Paired axial CT (left) and PSMA PET (right), 18F-PSMA tracer. Slice 281 of 409. PET matrix 200×200, 4.1 mm in-plane voxel size.
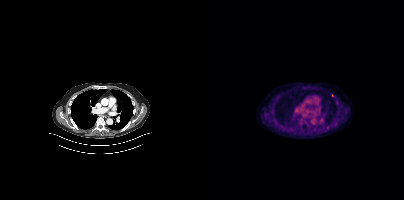
Coordinates are pixels of the whole 404×200 image, on the PET (right) panel. Small PSMA-avid foci (2 to 4 PET voxels across) near (center x, center y): (328, 126) / (332, 95).